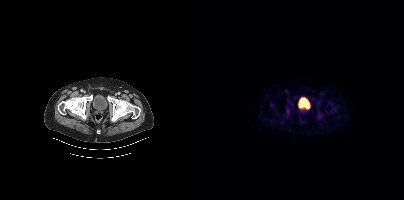
Coordinates are pixels of the whole 404×200 image, on the PET (right) panel. (showing 8 of 9 foci) PSMA-avid tumor lesion bounding boxes (x0,y0,x1,y1): [287,100,293,106]; [317,114,322,119]; [286,107,289,116]; [270,103,274,107]; [300,109,306,113]; [316,100,320,104]; [328,102,331,106]. Small PSMA-avid focus (2 to 4 PET voxels across) near (center x, center y): (308, 98).